The head region is masked for de-identification. Paired axial CT (left) and PSMA PET (right), 18F-PSMA tracer. Acquired on Siemens Biograph mCT Flow 20. PET matrix 200×200, 4.1 mm in-plane voxel size.
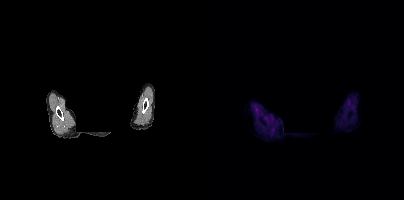
Negative for PSMA-avid disease on this slice.